Left: CT. Right: PSMA PET, same axial level, 68Ga tracer. Slice position z = -483 mm.
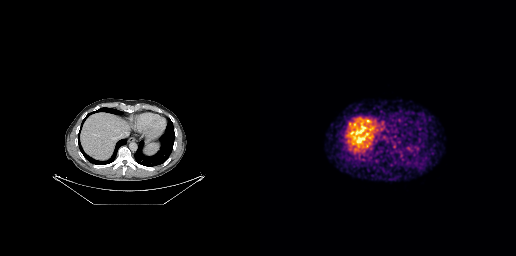
No tumor lesions annotated on this slice.